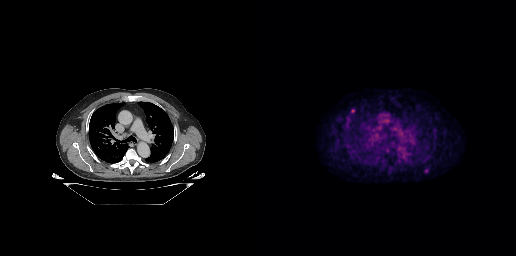
Coordinates are pixels of the whole 516×256 image, on the PET (right) panel. Small PSMA-avid focus (2 to 4 PET voxels across) near (center x, center y): (352, 111).